- Two-panel axial: CT | PSMA PET, [68Ga]Ga-PSMA-11 tracer
- PET matrix 200×200, 4.1 mm in-plane voxel size
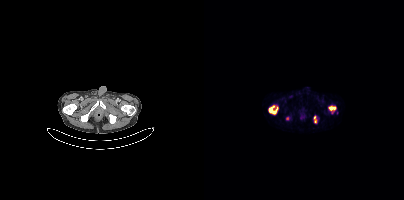
Findings: Coordinates are pixels of the whole 404×200 image, on the PET (right) panel. PSMA-avid tumor lesion bounding boxes (x0,y0,x1,y1): [269,106,277,113], [328,106,335,110], [314,116,316,122]. Small PSMA-avid focus (2 to 4 PET voxels across) near (center x, center y): (287, 118).